modality: PSMA PET/CT | tracer: 68Ga | view: axial
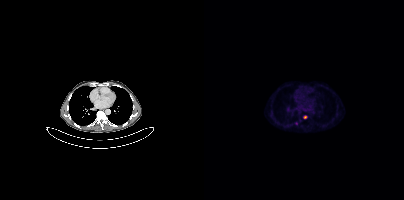
Coordinates are pixels of the whole 404×200 image, on the PET (right) panel. Small PSMA-avid foci (2 to 4 PET voxels across) near (center x, center y): (305, 117); (296, 123).